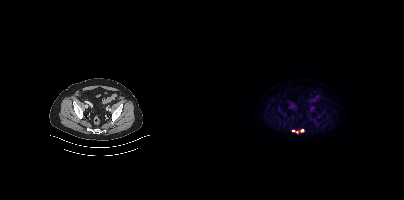
{"modality":"PSMA PET/CT","view":"axial","tracer":"18F-PSMA","image_size":[404,200],"boxes_on":"pet_panel","coord_format":"x0,y0,x1,y1","partial":true,"lesion_bboxes":[],"small_foci_centers":[[293,130],[302,130]]}